Two-panel axial: CT | PSMA PET, 18F-PSMA tracer. Acquired on Siemens Biograph mCT Flow 20. PET matrix 200×200, 4.1 mm in-plane voxel size.
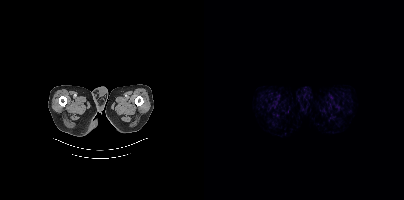
Negative for PSMA-avid disease on this slice.